Two-panel axial: CT | PSMA PET, 18F-PSMA tracer. Acquired on GE Discovery 690.
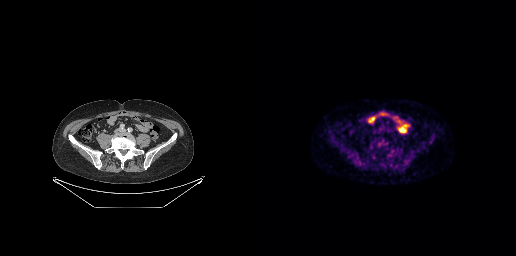
No PSMA-avid tumor lesions on this slice.